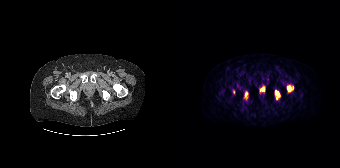
Coordinates are pixels of the whole 340×168 image, on the PET (right) panel. PSMA-avid tumor lesion bounding boxes (x0, y0)-(x1, y1): (244, 91)-(248, 99) / (275, 91)-(279, 99) / (260, 87)-(264, 90) / (287, 87)-(290, 91).
modality: PSMA PET/CT | tracer: 68Ga-PSMA | view: axial